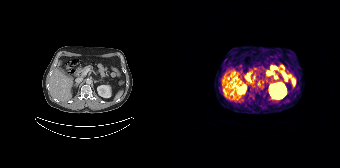
No tumor lesions annotated on this slice.